Technique: Two-panel axial: CT | PSMA PET, 18F-PSMA tracer. slice position z = -713 mm. PET matrix 200×200, 4.1 mm in-plane voxel size.
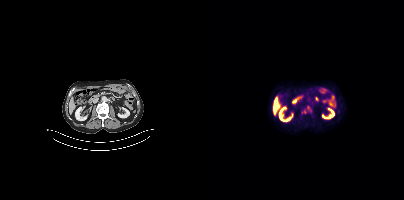
Findings: Coordinates are pixels of the whole 404×200 image, on the PET (right) panel. Small PSMA-avid focus (2 to 4 PET voxels across) near (center x, center y): (308, 107).